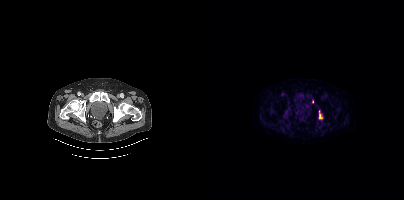
Coordinates are pixels of the whole 404×200 image, on the PET (right) panel. PSMA-avid tumor lesion bounding box (x0,y0,x1,y1): [319,110,322,119]. Small PSMA-avid focus (2 to 4 PET voxels across) near (center x, center y): (312, 101).